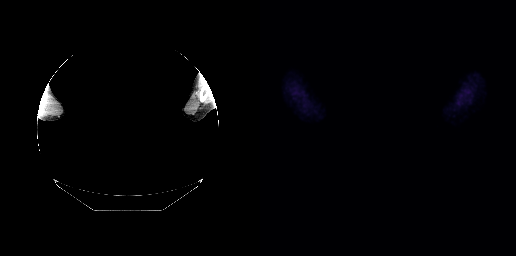
- facial anatomy redacted by setting a rectangular region of the head to black
- Two-panel axial: CT | PSMA PET, [18F]PSMA-1007 tracer
- PET matrix 256×256, 2.7 mm in-plane voxel size
Findings: No PSMA-avid tumor lesions on this slice.